Technique: Two-panel axial: CT | PSMA PET, 18F-PSMA tracer. acquired on Siemens Biograph mCT Flow 20. slice position z = -1380 mm. PET matrix 200×200, 4.1 mm in-plane voxel size.
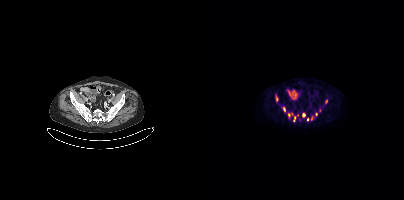
Findings: Coordinates are pixels of the whole 404×200 image, on the PET (right) panel. (showing 9 of 11 foci) PSMA-avid tumor lesion bounding boxes (x0,y0,x1,y1): [288,114,290,119], [283,107,285,111], [276,96,277,100], [293,117,295,121]. Small PSMA-avid foci (2 to 4 PET voxels across) near (center x, center y): (303, 114), (326, 101), (307, 119), (316, 114), (311, 119).